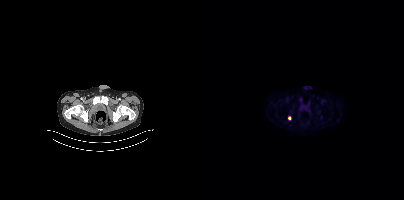
Coordinates are pixels of the whole 404×200 image, on the PET (right) panel. Small PSMA-avid focus (2 to 4 PET voxels across) near (center x, center y): (289, 117).